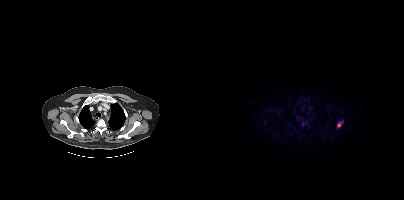
Findings: Coordinates are pixels of the whole 404×200 image, on the PET (right) panel. PSMA-avid tumor lesion bounding box (x1, y1, x2, y2): x1=337 y1=120 x2=342 y2=126. Small PSMA-avid focus (2 to 4 PET voxels across) near (center x, center y): (303, 123).
Technique: Paired axial CT (left) and PSMA PET (right), 18F tracer. slice 326 of 417.